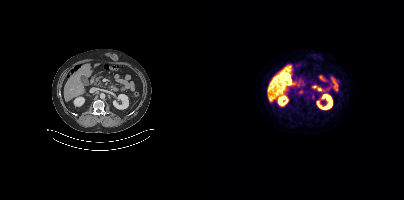
- Paired axial CT (left) and PSMA PET (right), [18F]PSMA-1007 tracer
- slice position z = -455 mm
Findings: Coordinates are pixels of the whole 404×200 image, on the PET (right) panel. PSMA-avid tumor lesion bounding box (x0,y0,x1,y1): [311,93,314,98].